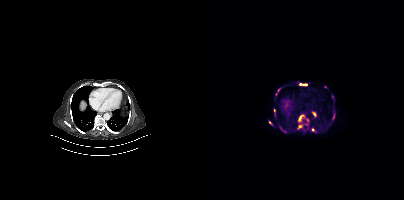
{"modality":"PSMA PET/CT","view":"axial","tracer":"[68Ga]Ga-PSMA-11","image_size":[404,200],"boxes_on":"pet_panel","coord_format":"x0,y0,x1,y1","partial":true,"lesion_bboxes":[[299,115,303,120],[279,126,283,130],[300,83,305,85]],"small_foci_centers":[[299,126],[313,129],[333,115],[274,111],[270,122],[278,90],[307,120]]}